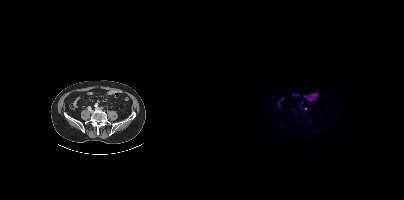
{"modality":"PSMA PET/CT","view":"axial","tracer":"[18F]PSMA-1007","image_size":[404,200],"boxes_on":"pet_panel","coord_format":"x0,y0,x1,y1","lesion_bboxes":[],"small_foci_centers":[[305,108]]}